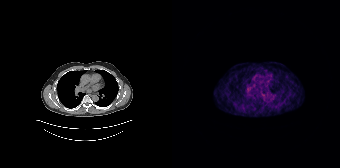
{"modality":"PSMA PET/CT","view":"axial","tracer":"68Ga","image_size":[340,168],"boxes_on":"pet_panel","coord_format":"x0,y0,x1,y1","psma_avid_lesions":false}